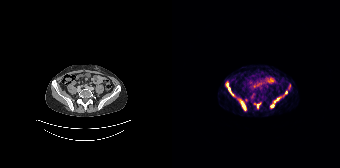
modality: PSMA PET/CT | tracer: 68Ga-PSMA | view: axial
Coordinates are pixels of the whole 340×168 image, on the PET (right) panel. (showing 5 of 6 foci) PSMA-avid tumor lesion bounding boxes (x1, y1, x2, y2): x1=270 y1=97 x2=281 y2=108 / x1=240 y1=99 x2=246 y2=110 / x1=227 y1=83 x2=233 y2=95. Small PSMA-avid foci (2 to 4 PET voxels across) near (center x, center y): (286, 92) / (257, 106).